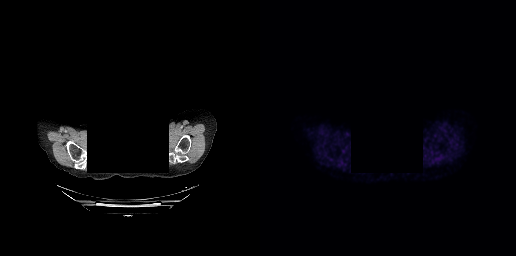
de-identification: privacy mask over head | modality: PSMA PET/CT | tracer: [18F]PSMA-1007 | view: axial
No PSMA-avid tumor lesions on this slice.